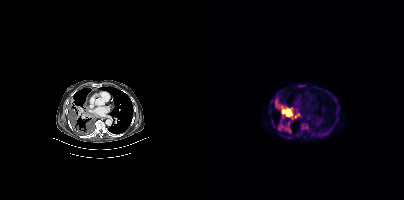
Coordinates are pixels of the whole 404×200 image, on the PET (right) panel. PSMA-avid tumor lesion bounding boxes (x0,y0,x1,y1): [275,100,298,119] [279,122,291,132] [301,123,308,129] [300,85,304,87].